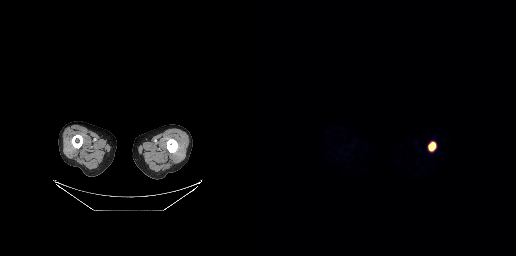
Technique: Left: CT. Right: PSMA PET, same axial level, [68Ga]Ga-PSMA-11 tracer.
Findings: Coordinates are pixels of the whole 516×256 image, on the PET (right) panel. PSMA-avid tumor lesion bounding box (x1, y1, x2, y2): x1=429 y1=143 x2=435 y2=150.